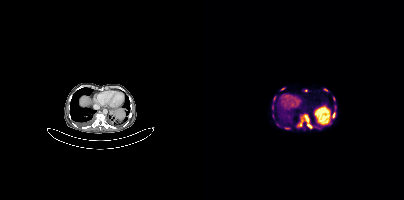
Coordinates are pixels of the whole 404×200 image, on the PET (right) panel. (showing 7 of 10 foci) PSMA-avid tumor lesion bounding boxes (x0,y0,x1,y1): [298,114,312,128] [332,113,335,117] [273,96,275,100] [285,127,289,129]. Small PSMA-avid foci (2 to 4 PET voxels across) near (center x, center y): (282, 89) (272, 107) (277, 124).